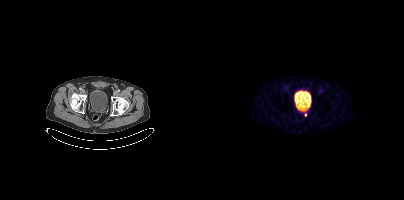
Coordinates are pixels of the whole 404×200 image, on the PET (right) panel. Small PSMA-avid focus (2 to 4 PET voxels across) near (center x, center y): (305, 115).